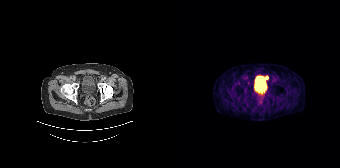
Coordinates are pixels of the whole 340×168 image, on the PET (right) panel. Small PSMA-avid focus (2 to 4 PET voxels across) near (center x, center y): (266, 77).
modality: PSMA PET/CT | tracer: 68Ga | view: axial | PET matrix: 168×168